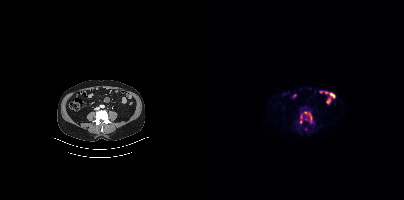
Only PSMA-avid lesion pieces thinner than 2 PET voxels on this slice (not listed).
modality: PSMA PET/CT | tracer: [18F]PSMA-1007 | view: axial | PET matrix: 200×200